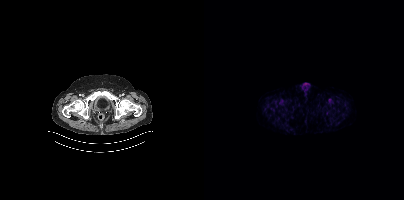
Findings: No PSMA-avid tumor lesions on this slice.
- Two-panel axial: CT | PSMA PET, [18F]PSMA-1007 tracer
- acquired on Siemens Biograph mCT Flow 20
- slice position z = -422 mm